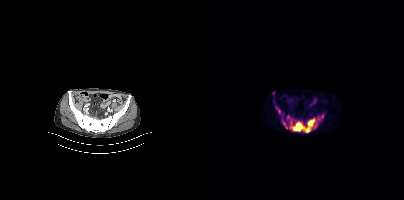
Coordinates are pixels of the whole 404×200 image, on the PET (right) panel. PSMA-avid tumor lesion bounding boxes (x0, y0)-(x1, y1): (290, 114)-(323, 132); (275, 107)-(280, 113); (287, 115)-(289, 119). Small PSMA-avid foci (2 to 4 PET voxels across) near (center x, center y): (284, 123); (273, 92); (286, 127).